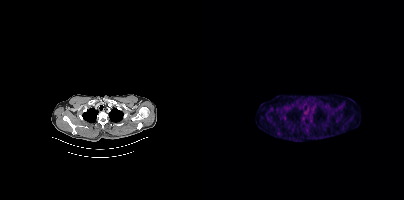
Findings: No PSMA-avid tumor lesions on this slice.
- Two-panel axial: CT | PSMA PET, 18F tracer
- slice 356 of 448